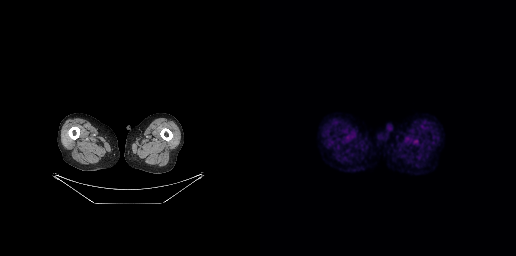
- Two-panel axial: CT | PSMA PET, [18F]PSMA-1007 tracer
- slice 13 of 263
Findings: Negative for PSMA-avid disease on this slice.